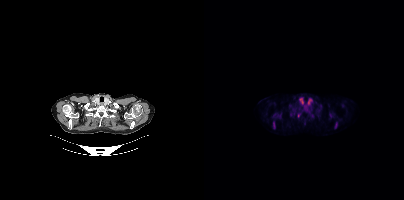
{"modality":"PSMA PET/CT","view":"axial","tracer":"18F-PSMA","image_size":[404,200],"boxes_on":"pet_panel","coord_format":"x0,y0,x1,y1","partial":true,"lesion_bboxes":[[334,122,337,128],[273,122,275,128]],"small_foci_centers":[[299,115],[274,114]]}